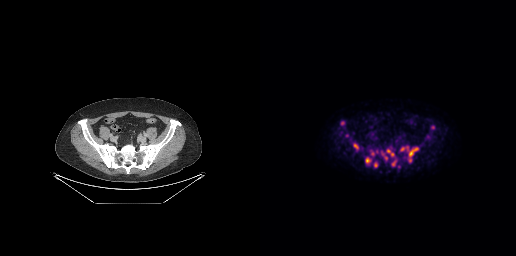
Coordinates are pixels of the whole 516×256 image, on the PET (right) panel. (showing 8 of 9 foci) PSMA-avid tumor lesion bounding boxes (x0,y0,x1,y1): [401,146,418,161], [353,143,358,149], [387,149,393,156], [365,158,370,163], [392,161,395,165]. Small PSMA-avid foci (2 to 4 PET voxels across) near (center x, center y): (375, 164), (386, 158), (372, 153).
modality: PSMA PET/CT | tracer: 18F | view: axial